Technique: Left: CT. Right: PSMA PET, same axial level, 18F-PSMA tracer. acquired on Siemens Biograph mCT Flow 20.
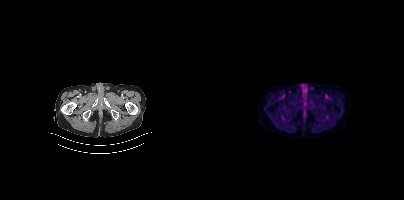
Findings: No PSMA-avid tumor lesions on this slice.